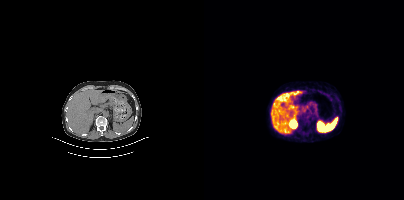
No tumor lesions annotated on this slice.